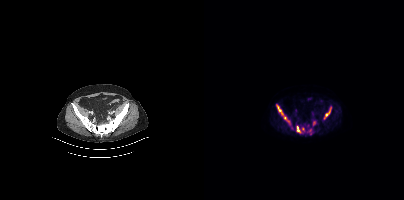
Coordinates are pixels of the whole 404×200 image, on the PET (right) panel. PSMA-avid tumor lesion bounding boxes (x0, y0)-(x1, y1): (324, 108)-(330, 119); (277, 105)-(283, 114); (297, 126)-(300, 132). Small PSMA-avid focus (2 to 4 PET voxels across) near (center x, center y): (285, 118).